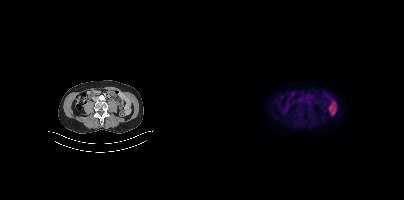
Technique: Paired axial CT (left) and PSMA PET (right), 18F tracer. PET matrix 200×200, 4.1 mm in-plane voxel size.
Findings: No PSMA-avid tumor lesions on this slice.